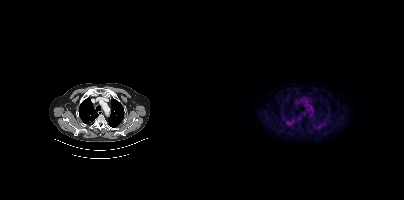
{"modality":"PSMA PET/CT","view":"axial","tracer":"[18F]PSMA-1007","image_size":[404,200],"boxes_on":"pet_panel","coord_format":"x0,y0,x1,y1","psma_avid_lesions":false}